Left: CT. Right: PSMA PET, same axial level, 68Ga tracer. Acquired on Siemens Biograph mCT Flow 20. An anonymization step blacked out a rectangle over the head in this scan.
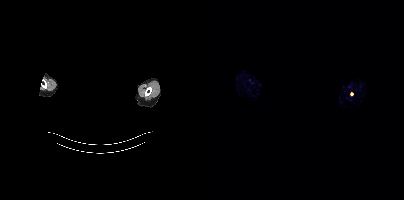
Coordinates are pixels of the whole 404×200 image, on the PET (right) panel. Small PSMA-avid focus (2 to 4 PET voxels across) near (center x, center y): (351, 93).